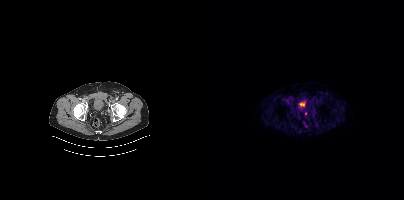
Two-panel axial: CT | PSMA PET, [18F]PSMA-1007 tracer. Slice 78 of 417. Coordinates are pixels of the whole 404×200 image, on the PET (right) panel. (showing 1 of 2 foci) PSMA-avid tumor lesion bounding box (x1, y1, x2, y2): x1=304 y1=122 x2=306 y2=127.